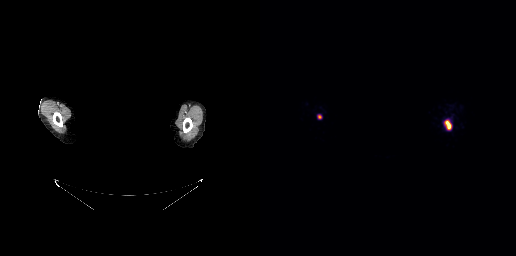
Left: CT. Right: PSMA PET, same axial level, [68Ga]Ga-PSMA-11 tracer. Acquired on GE Discovery 690. Slice 258 of 263. PET matrix 256×256, 2.7 mm in-plane voxel size. An anonymization step blacked out a rectangle over the head in this scan.
Coordinates are pixels of the whole 516×256 image, on the PET (right) panel. PSMA-avid tumor lesion bounding boxes:
| # | x0 | y0 | x1 | y1 |
|---|---|---|---|---|
| 1 | 446 | 122 | 450 | 128 |
Small PSMA-avid focus (2 to 4 PET voxels across) near (center x, center y): (319, 116).